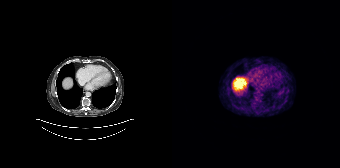
Left: CT. Right: PSMA PET, same axial level, [68Ga]Ga-PSMA-11 tracer. Slice 104 of 165. Negative for PSMA-avid disease on this slice.